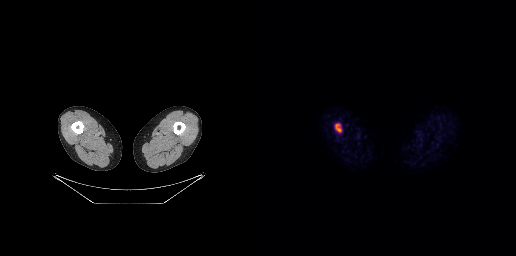
Two-panel axial: CT | PSMA PET, [18F]PSMA-1007 tracer. Acquired on GE Discovery 690. Slice position z = -953 mm. Coordinates are pixels of the whole 516×256 image, on the PET (right) panel. PSMA-avid tumor lesion bounding box (x0,y0,x1,y1): [334,123,342,132].